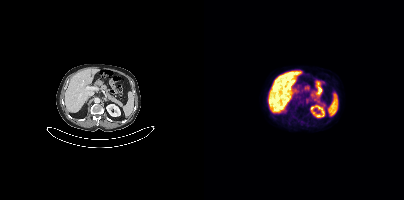
{"modality":"PSMA PET/CT","view":"axial","tracer":"18F-PSMA","image_size":[404,200],"boxes_on":"pet_panel","coord_format":"x0,y0,x1,y1","lesion_bboxes":[],"small_foci_centers":[[307,100]]}